De-identified by setting a box covering the face to black before release. Left: CT. Right: PSMA PET, same axial level, 18F tracer. Slice 471 of 508.
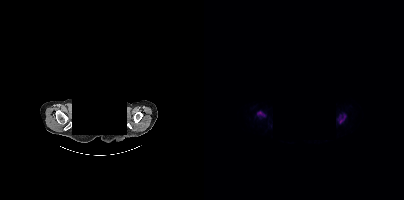
Coordinates are pixels of the whole 404×200 image, on the PET (right) panel. PSMA-avid tumor lesion bounding boxes (partial; 1 more focus not listed):
| # | x0 | y0 | x1 | y1 |
|---|---|---|---|---|
| 1 | 339 | 115 | 345 | 123 |
| 2 | 258 | 112 | 262 | 114 |